modality: PSMA PET/CT | tracer: 18F-PSMA | view: axial | PET matrix: 256×256
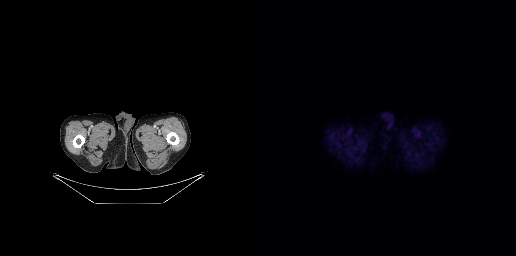
No tumor lesions annotated on this slice.